Two-panel axial: CT | PSMA PET, [68Ga]Ga-PSMA-11 tracer. Acquired on Siemens Biograph 64-4R TruePoint. Slice 16 of 195.
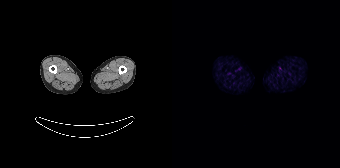
No PSMA-avid tumor lesions on this slice.